Left: CT. Right: PSMA PET, same axial level, [18F]PSMA-1007 tracer.
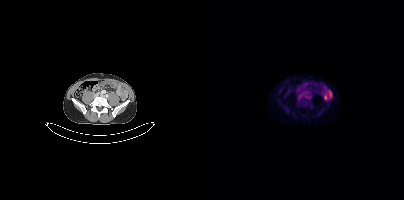
No PSMA-avid tumor lesions on this slice.